modality: PSMA PET/CT | tracer: 18F | view: axial
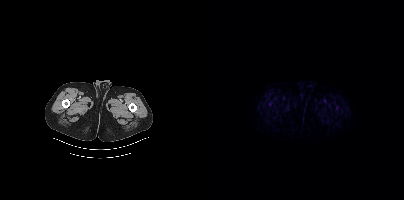
No tumor lesions annotated on this slice.